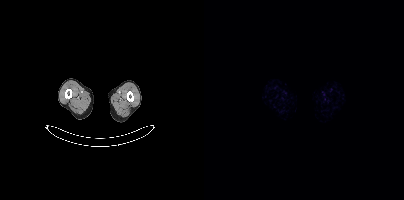
{"modality":"PSMA PET/CT","view":"axial","tracer":"18F","image_size":[404,200],"boxes_on":"pet_panel","coord_format":"x0,y0,x1,y1","psma_avid_lesions":false}